Two-panel axial: CT | PSMA PET, [18F]PSMA-1007 tracer. PET matrix 200×200, 4.1 mm in-plane voxel size.
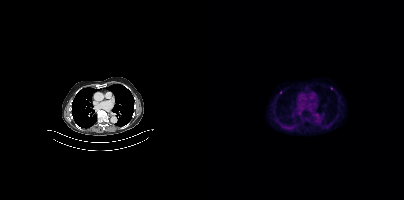
Coordinates are pixels of the whole 404×200 image, on the PET (right) panel. Small PSMA-avid foci (2 to 4 PET voxels across) near (center x, center y): (331, 88) / (280, 92) / (327, 127).